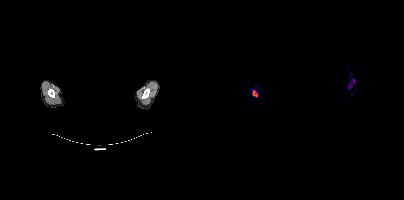
The head region is masked for de-identification. Paired axial CT (left) and PSMA PET (right), [18F]PSMA-1007 tracer. Acquired on Siemens Biograph mCT Flow 20. Slice position z = -172 mm. Coordinates are pixels of the whole 404×200 image, on the PET (right) panel. PSMA-avid tumor lesion bounding box (x0, y0)-(x1, y1): (252, 90)-(257, 97). Small PSMA-avid focus (2 to 4 PET voxels across) near (center x, center y): (350, 86).